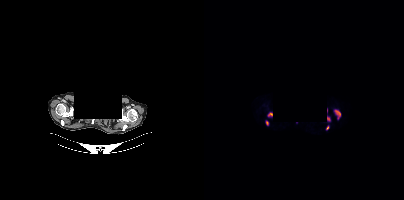
{"image_size":[404,200],"boxes_on":"pet_panel","coord_format":"x0,y0,x1,y1","lesion_bboxes":[[334,109,340,118],[267,112,272,117],[265,120,268,125]],"small_foci_centers":[[327,127]],"modality":"PSMA PET/CT","view":"axial","tracer":"18F","deidentification":"rectangular block over head set to black"}